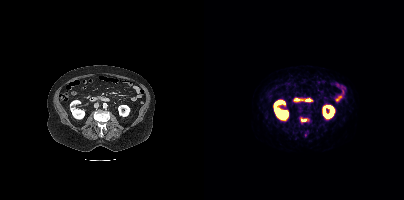
Coordinates are pixels of the whole 404×200 image, on the PET (right) panel. (showing 1 of 2 foci) PSMA-avid tumor lesion bounding box (x1, y1, x2, y2): x1=301 y1=118 x2=309 y2=122.